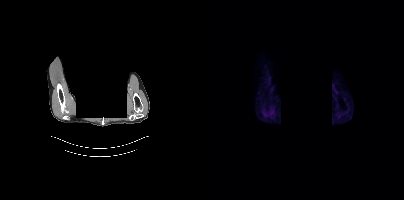
- Two-panel axial: CT | PSMA PET, [18F]PSMA-1007 tracer
- acquired on Siemens Biograph mCT Flow 20
- the head region is masked for de-identification
Findings: Negative for PSMA-avid disease on this slice.